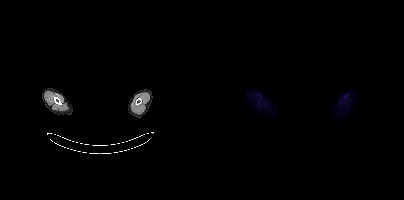
Privacy masking over the head, with the pixels inside a rectangle set to black. Paired axial CT (left) and PSMA PET (right), [18F]PSMA-1007 tracer. Acquired on Siemens Biograph mCT Flow 20. No PSMA-avid tumor lesions on this slice.